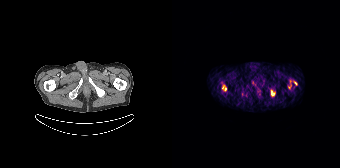
Coordinates are pixels of the whole 340×168 image, on the PET (right) panel. (showing 3 of 4 foci) PSMA-avid tumor lesion bounding boxes (x1, y1, x2, y2): x1=222 y1=82 x2=226 y2=91 | x1=271 y1=90 x2=274 y2=95. Small PSMA-avid focus (2 to 4 PET voxels across) near (center x, center y): (295, 83).